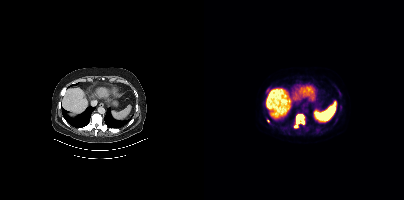
Coordinates are pixels of the whole 404×200 image, on the PET (right) panel. PSMA-avid tumor lesion bounding boxes (x0,y0,x1,y1): [294,114,304,128] [303,125,307,128]. Small PSMA-avid foci (2 to 4 PET voxels across) near (center x, center y): (338, 90) (269, 122) (318, 130).